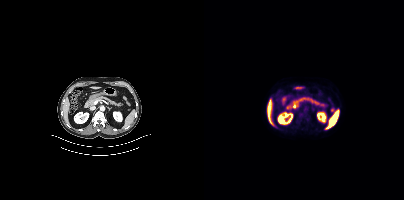
modality: PSMA PET/CT | tracer: 18F-PSMA | view: axial | PET matrix: 200×200
Only PSMA-avid lesion pieces thinner than 2 PET voxels on this slice (not listed).